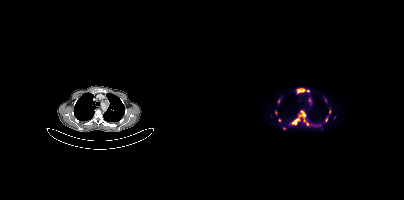
Technique: Paired axial CT (left) and PSMA PET (right), 68Ga-PSMA tracer. PET matrix 200×200, 4.1 mm in-plane voxel size.
Findings: Coordinates are pixels of the whole 404×200 image, on the PET (right) panel. (showing 12 of 15 foci) PSMA-avid tumor lesion bounding boxes (x0,y0,x1,y1): [297,88,304,92], [292,118,299,124], [301,111,305,117], [278,99,280,103]. Small PSMA-avid foci (2 to 4 PET voxels across) near (center x, center y): (308, 91), (310, 100), (275, 112), (326, 119), (279, 120), (325, 100), (299, 115), (307, 123).